modality: PSMA PET/CT | tracer: [18F]PSMA-1007 | view: axial | PET matrix: 256×256
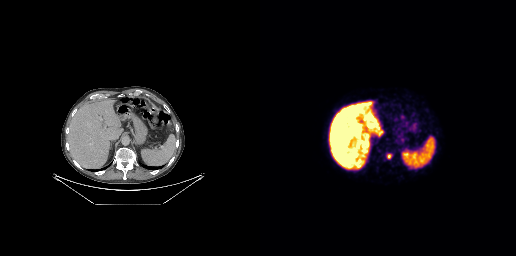
Coordinates are pixels of the whole 516×256 image, on the PET (right) panel. PSMA-avid tumor lesion bounding box (x0,y0,x1,y1): [387,154,390,158].